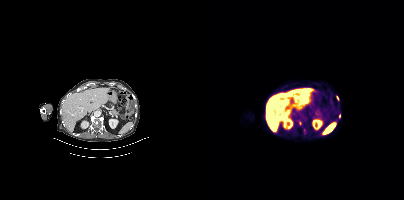
Left: CT. Right: PSMA PET, same axial level, [18F]PSMA-1007 tracer. Acquired on Siemens Biograph mCT Flow 20. Slice position z = 36 mm. PET matrix 200×200, 4.1 mm in-plane voxel size. Coordinates are pixels of the whole 404×200 image, on the PET (right) panel. PSMA-avid tumor lesion bounding boxes (x1, y1, x2, y2): x1=336 y1=95 x2=339 y2=100; x1=339 y1=114 x2=340 y2=118. Small PSMA-avid focus (2 to 4 PET voxels across) near (center x, center y): (300, 123).